modality: PSMA PET/CT | tracer: 68Ga | view: axial | PET matrix: 200×200
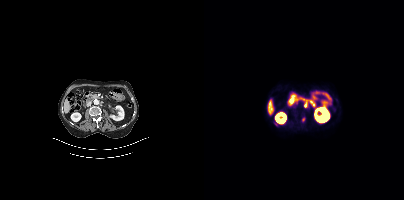
Coordinates are pixels of the whole 404×200 image, on the PET (right) panel. (showing 2 of 3 foci) Small PSMA-avid foci (2 to 4 PET voxels across) near (center x, center y): (305, 105) / (303, 119).